- Two-panel axial: CT | PSMA PET, 18F tracer
- acquired on Siemens Biograph mCT Flow 20
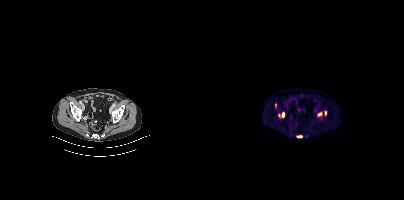
Findings: Coordinates are pixels of the whole 404×200 image, on the PET (right) panel. PSMA-avid tumor lesion bounding boxes (x0,y0,x1,y1): [296,135,302,137] [281,112,284,117] [318,112,322,116] [324,111,326,115]. Small PSMA-avid foci (2 to 4 PET voxels across) near (center x, center y): (275, 104) (278, 115).